Two-panel axial: CT | PSMA PET, [68Ga]Ga-PSMA-11 tracer. Slice 27 of 195. PET matrix 168×168, 4.1 mm in-plane voxel size.
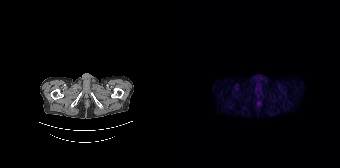
No tumor lesions annotated on this slice.